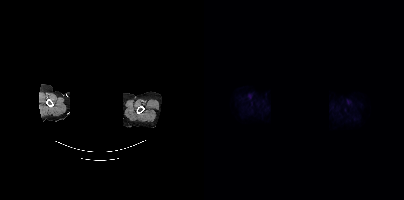
Negative for PSMA-avid disease on this slice. Two-panel axial: CT | PSMA PET, 18F tracer. Slice position z = -859 mm. The head region is masked for de-identification.